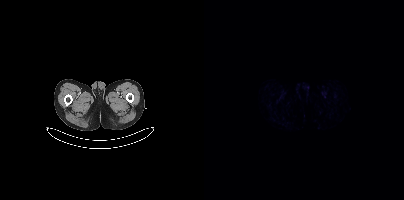
No PSMA-avid tumor lesions on this slice. Two-panel axial: CT | PSMA PET, 68Ga tracer. PET matrix 200×200, 4.1 mm in-plane voxel size.